Two-panel axial: CT | PSMA PET, 68Ga-PSMA tracer.
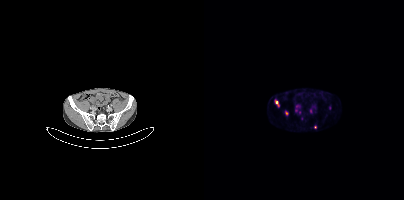
Coordinates are pixels of the whole 404×200 image, on the PET (right) panel. (showing 6 of 8 foci) PSMA-avid tumor lesion bounding boxes (x0,y0,x1,y1): [295,105,300,109], [275,99,278,105]. Small PSMA-avid foci (2 to 4 PET voxels across) near (center x, center y): (329, 107), (286, 113), (299, 112), (315, 127).